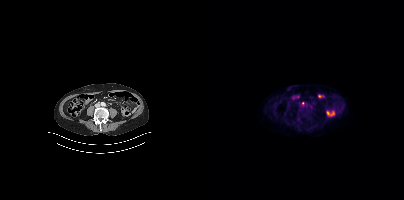
Technique: Paired axial CT (left) and PSMA PET (right), 18F-PSMA tracer. acquired on Siemens Biograph mCT Flow 20.
Findings: Coordinates are pixels of the whole 404×200 image, on the PET (right) panel. Small PSMA-avid focus (2 to 4 PET voxels across) near (center x, center y): (302, 102).